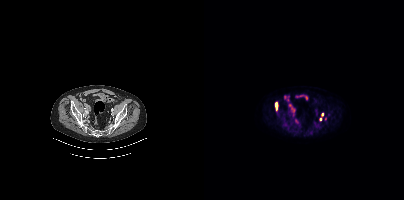
Coordinates are pixels of the whole 404×200 image, on the PET (right) panel. PSMA-avid tumor lesion bounding box (x0, y0)-(x1, y1): (275, 102)-(277, 109). Small PSMA-avid foci (2 to 4 PET voxels across) near (center x, center y): (320, 119) | (322, 114).